- Paired axial CT (left) and PSMA PET (right), 18F-PSMA tracer
- acquired on Siemens Biograph mCT Flow 20
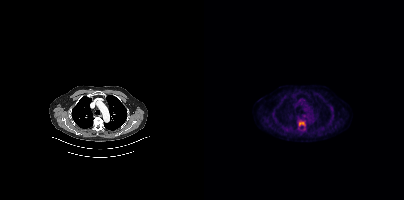
Findings: Coordinates are pixels of the whole 404×200 image, on the PET (right) panel. (showing 1 of 2 foci) PSMA-avid tumor lesion bounding box (x0, y0)-(x1, y1): (298, 120)-(305, 126).